Paired axial CT (left) and PSMA PET (right), 18F tracer. Slice 216 of 263. PET matrix 256×256, 2.7 mm in-plane voxel size.
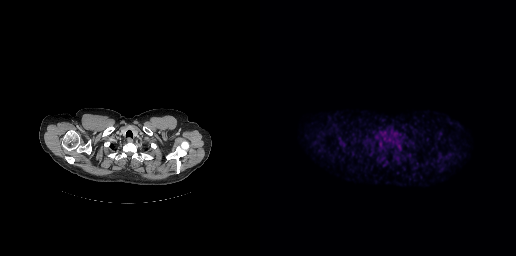
No PSMA-avid tumor lesions on this slice.